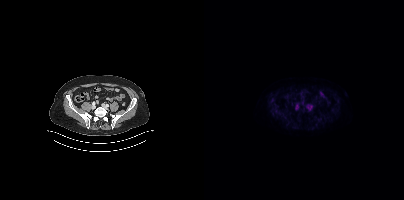
This slice has no annotated PSMA-avid lesion. Paired axial CT (left) and PSMA PET (right), 18F tracer.